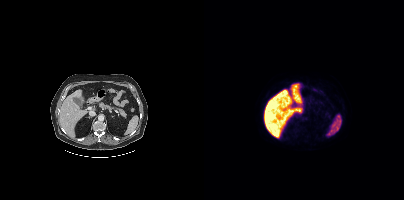
- Two-panel axial: CT | PSMA PET, 18F-PSMA tracer
- acquired on Siemens Biograph mCT Flow 20
- slice position z = -1148 mm
- PET matrix 200×200, 4.1 mm in-plane voxel size
Findings: Negative for PSMA-avid disease on this slice.